modality: PSMA PET/CT | tracer: [68Ga]Ga-PSMA-11 | view: axial
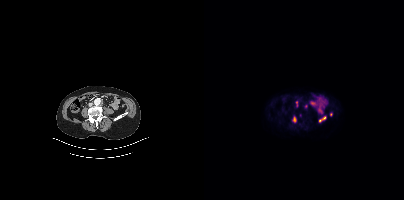
Coordinates are pixels of the whole 404×200 image, on the PET (right) panel. (showing 4 of 5 foci) PSMA-avid tumor lesion bounding boxes (x0,y0,x1,y1): [320,116,325,121], [293,117,296,122]. Small PSMA-avid foci (2 to 4 PET voxels across) near (center x, center y): (306, 106), (330, 114).